Technique: Paired axial CT (left) and PSMA PET (right), 18F-PSMA tracer. slice position z = 366 mm.
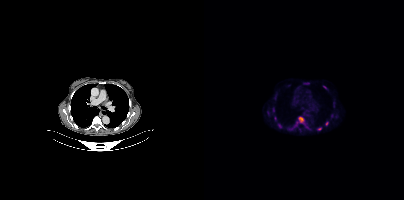
Findings: Coordinates are pixels of the whole 404×200 image, on the PET (right) panel. (showing 8 of 9 foci) PSMA-avid tumor lesion bounding boxes (x1, y1, x2, y2): x1=298 y1=117 x2=304 y2=123 / x1=273 y1=108 x2=274 y2=112. Small PSMA-avid foci (2 to 4 PET voxels across) near (center x, center y): (324, 87) / (268, 112) / (327, 123) / (319, 129) / (280, 126) / (274, 117).